Technique: Two-panel axial: CT | PSMA PET, 68Ga tracer. acquired on Siemens Biograph 64-4R TruePoint. slice position z = -430 mm. PET matrix 168×168, 4.1 mm in-plane voxel size.
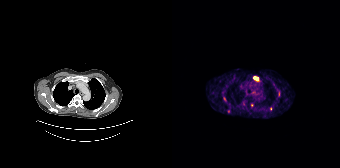
Findings: Coordinates are pixels of the whole 340×168 image, on the PET (right) panel. (showing 4 of 6 foci) PSMA-avid tumor lesion bounding box (x0,y0,x1,y1): [254,77,258,79]. Small PSMA-avid foci (2 to 4 PET voxels across) near (center x, center y): (271, 108) (252, 105) (228, 111).